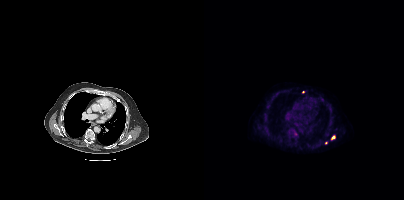
{"modality":"PSMA PET/CT","view":"axial","tracer":"18F-PSMA","image_size":[404,200],"boxes_on":"pet_panel","coord_format":"x0,y0,x1,y1","partial":true,"lesion_bboxes":[],"small_foci_centers":[[333,137]]}